Two-panel axial: CT | PSMA PET, [18F]PSMA-1007 tracer. Acquired on Siemens Biograph 64-4R TruePoint. Slice position z = 2058 mm. PET matrix 168×168, 4.1 mm in-plane voxel size. Any black rectangle over the head is a privacy mask, not anatomy.
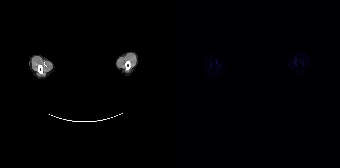
Negative for PSMA-avid disease on this slice.